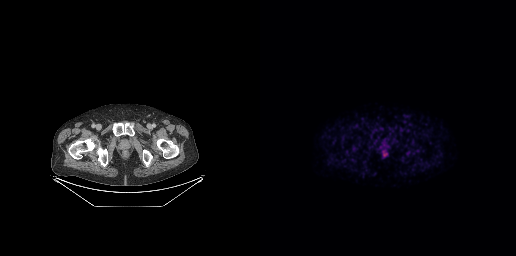
Left: CT. Right: PSMA PET, same axial level, [18F]PSMA-1007 tracer. Acquired on GE Discovery 690. PET matrix 256×256, 2.7 mm in-plane voxel size. No PSMA-avid tumor lesions on this slice.